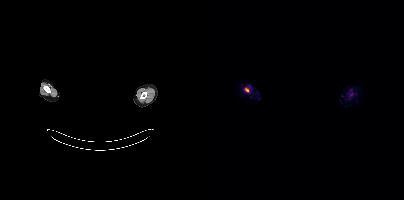
{"image_size":[404,200],"boxes_on":"pet_panel","coord_format":"x0,y0,x1,y1","lesion_bboxes":[],"small_foci_centers":[[246,89]],"de-identification":"rectangular block over head set to black","modality":"PSMA PET/CT","view":"axial","tracer":"18F-PSMA"}